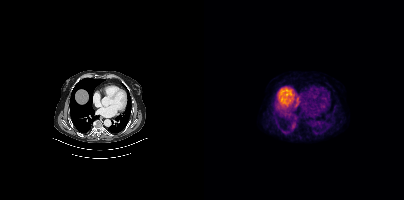
{"image_size":[404,200],"boxes_on":"pet_panel","coord_format":"x0,y0,x1,y1","psma_avid_lesions":false,"modality":"PSMA PET/CT","view":"axial","tracer":"[18F]PSMA-1007"}